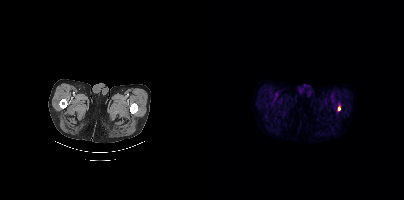
{"image_size":[404,200],"boxes_on":"pet_panel","coord_format":"x0,y0,x1,y1","lesion_bboxes":[],"small_foci_centers":[[339,107]],"modality":"PSMA PET/CT","view":"axial","tracer":"[18F]PSMA-1007"}